Two-panel axial: CT | PSMA PET, 18F tracer. PET matrix 168×168, 4.1 mm in-plane voxel size.
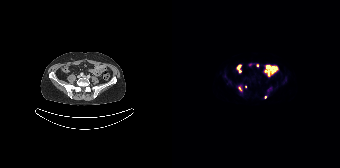
Coordinates are pixels of the whole 340×168 image, on the PET (right) panel. PSMA-avid tumor lesion bounding boxes:
| # | x0 | y0 | x1 | y1 |
|---|---|---|---|---|
| 1 | 238 | 87 | 242 | 91 |
Small PSMA-avid foci (2 to 4 PET voxels across) near (center x, center y): (265, 97); (245, 86).